- Two-panel axial: CT | PSMA PET, [18F]PSMA-1007 tracer
- slice 3 of 963
- PET matrix 200×200, 4.1 mm in-plane voxel size
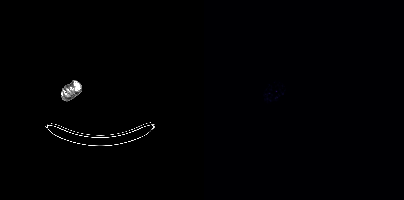
Findings: No PSMA-avid tumor lesions on this slice.